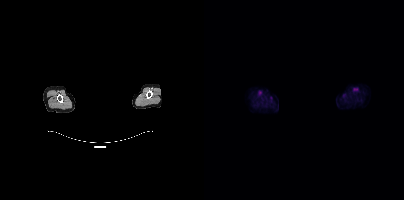
modality: PSMA PET/CT | tracer: 18F | view: axial | deidentification: facial region redacted
No tumor lesions annotated on this slice.